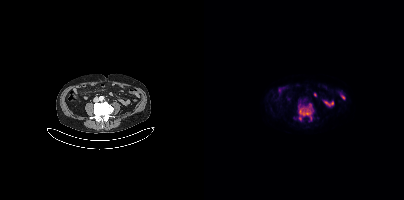
{"modality":"PSMA PET/CT","view":"axial","tracer":"[18F]PSMA-1007","image_size":[404,200],"boxes_on":"pet_panel","coord_format":"x0,y0,x1,y1","lesion_bboxes":[[299,104,312,120]],"small_foci_centers":[[300,118]]}